Technique: Left: CT. Right: PSMA PET, same axial level, 18F-PSMA tracer. acquired on Siemens Biograph mCT Flow 20. PET matrix 200×200, 4.1 mm in-plane voxel size.
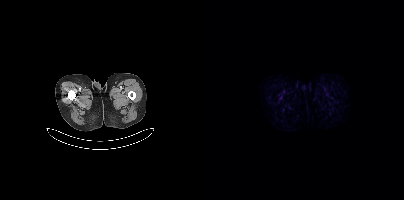
Findings: No PSMA-avid tumor lesions on this slice.